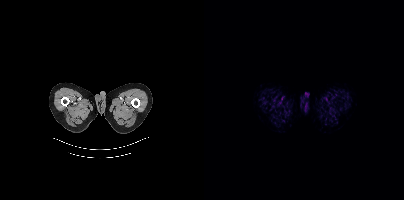
Left: CT. Right: PSMA PET, same axial level, [18F]PSMA-1007 tracer. Slice position z = -1659 mm. No tumor lesions annotated on this slice.